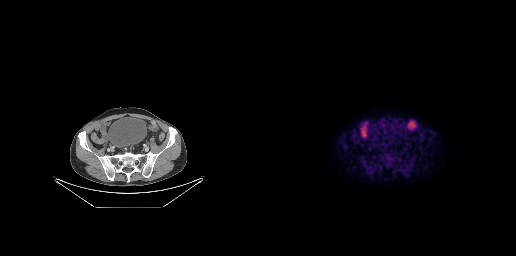
No PSMA-avid tumor lesions on this slice.